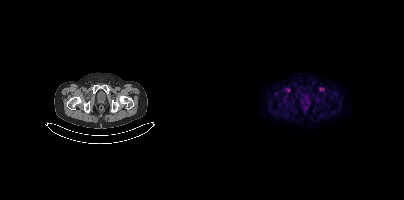
Findings: This slice has no annotated PSMA-avid lesion.
- Left: CT. Right: PSMA PET, same axial level, 18F-PSMA tracer